Two-panel axial: CT | PSMA PET, 18F tracer. Slice 331 of 401.
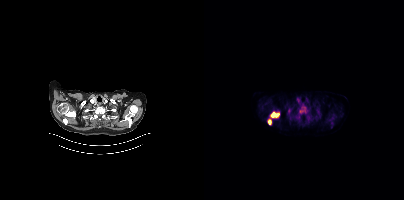
Coordinates are pixels of the whole 404×200 image, on the PET (right) panel. PSMA-avid tumor lesion bounding boxes (x1, y1, x2, y2): x1=271 y1=112 x2=279 y2=117 / x1=268 y1=120 x2=271 y2=124 / x1=288 y1=108 x2=290 y2=114. Small PSMA-avid foci (2 to 4 PET voxels across) near (center x, center y): (306, 111) / (301, 111).